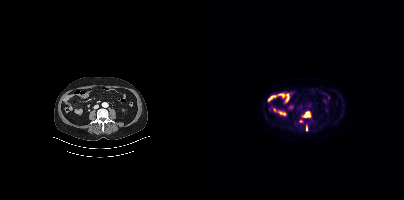
Coordinates are pixels of the whole 404×200 image, on the PET (right) panel. (showing 2 of 3 foci) PSMA-avid tumor lesion bounding boxes (x1, y1, x2, y2): x1=303 y1=111 x2=310 y2=117 | x1=306 y1=126 x2=307 y2=130. Paired axial CT (left) and PSMA PET (right), 18F-PSMA tracer. Acquired on Siemens Biograph mCT Flow 20.